Two-panel axial: CT | PSMA PET, [18F]PSMA-1007 tracer. PET matrix 200×200, 4.1 mm in-plane voxel size.
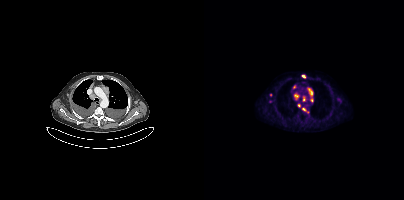
Coordinates are pixels of the whole 404×200 image, on the PET (right) panel. PSMA-avid tumor lesion bounding boxes (partial; 2 more foci not listed):
| # | x0 | y0 | x1 | y1 |
|---|---|---|---|---|
| 1 | 308 | 88 | 312 | 96 |
| 2 | 294 | 94 | 298 | 99 |
| 3 | 303 | 97 | 305 | 101 |
| 4 | 302 | 108 | 306 | 111 |
Small PSMA-avid foci (2 to 4 PET voxels across) near (center x, center y): (303, 76); (312, 99); (299, 105); (294, 87); (270, 94).